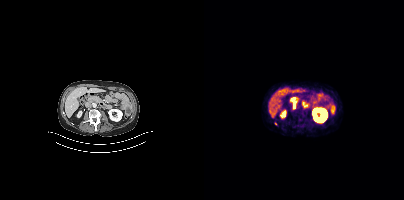
Coordinates are pixels of the whole 404×200 image, on the PET (right) panel. PSMA-avid tumor lesion bounding box (x0,y0,x1,y1): [293,101,296,108]. Small PSMA-avid focus (2 to 4 PET voxels across) near (center x, center y): (275, 123). Two-panel axial: CT | PSMA PET, 68Ga tracer. Slice position z = -1230 mm.